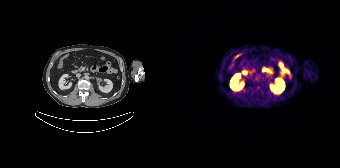
Technique: Left: CT. Right: PSMA PET, same axial level, 68Ga-PSMA tracer. slice position z = -1040 mm. PET matrix 168×168, 4.1 mm in-plane voxel size.
Findings: Negative for PSMA-avid disease on this slice.